Technique: Two-panel axial: CT | PSMA PET, 18F tracer. acquired on Siemens Biograph mCT Flow 20.
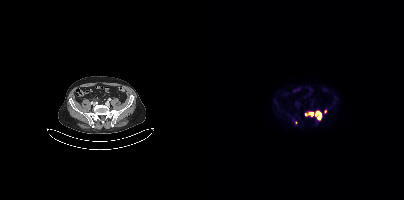
Findings: Coordinates are pixels of the whole 404×200 image, on the PET (right) panel. (showing 4 of 5 foci) PSMA-avid tumor lesion bounding boxes (x1, y1, x2, y2): x1=315 y1=112 x2=321 y2=119 | x1=305 y1=113 x2=309 y2=116. Small PSMA-avid foci (2 to 4 PET voxels across) near (center x, center y): (311, 113) | (295, 122).